modality: PSMA PET/CT | tracer: [18F]PSMA-1007 | view: axial
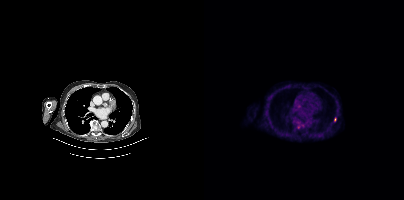
Coordinates are pixels of the whole 404×200 image, on the PET (right) panel. Small PSMA-avid foci (2 to 4 PET voxels across) near (center x, center y): (335, 119); (298, 126); (302, 125).